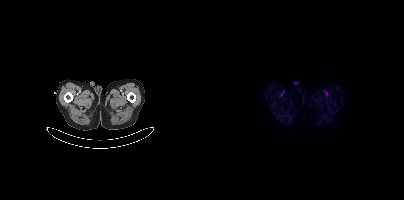
Technique: Left: CT. Right: PSMA PET, same axial level, [18F]PSMA-1007 tracer.
Findings: No tumor lesions annotated on this slice.